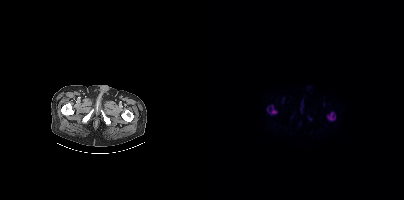
Coordinates are pixels of the whole 404×200 image, on the PET (right) panel. PSMA-avid tumor lesion bounding boxes (x1, y1, x2, y2): x1=327 y1=112 x2=335 y2=120; x1=270 y1=105 x2=277 y2=113. Small PSMA-avid focus (2 to 4 PET voxels across) near (center x, center y): (267, 109). Left: CT. Right: PSMA PET, same axial level, 18F-PSMA tracer. Acquired on Siemens Biograph mCT Flow 20.